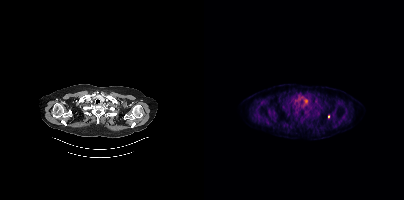
Findings: Coordinates are pixels of the whole 404×200 image, on the PET (right) panel. Small PSMA-avid focus (2 to 4 PET voxels across) near (center x, center y): (328, 116).
- Left: CT. Right: PSMA PET, same axial level, 18F tracer
- acquired on Siemens Biograph mCT Flow 20